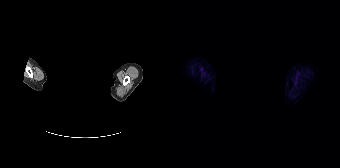
This slice has no annotated PSMA-avid lesion. Two-panel axial: CT | PSMA PET, [18F]PSMA-1007 tracer. Slice 178 of 195. Facial anatomy redacted by setting a rectangular region of the head to black.